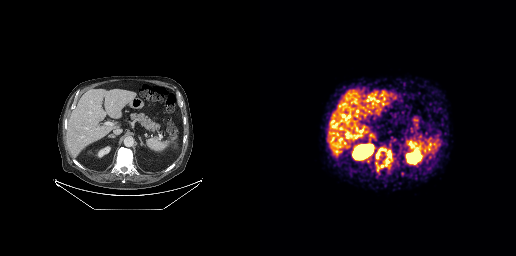
Technique: Paired axial CT (left) and PSMA PET (right), [68Ga]Ga-PSMA-11 tracer.
Findings: Coordinates are pixels of the whole 516×256 image, on the PET (right) panel. PSMA-avid tumor lesion bounding box (x0, y0)-(x1, y1): (375, 147)-(392, 171).